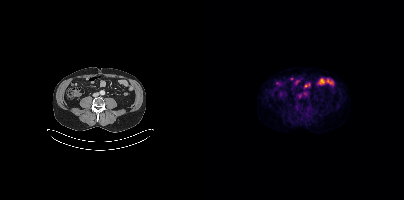
Coordinates are pixels of the whole 404×200 image, on the PET (right) panel. Small PSMA-avid focus (2 to 4 PET voxels across) near (center x, center y): (299, 96).